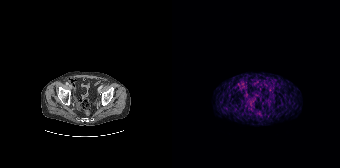
No tumor lesions annotated on this slice.